- Left: CT. Right: PSMA PET, same axial level, [18F]PSMA-1007 tracer
- slice position z = -463 mm
- PET matrix 200×200, 4.1 mm in-plane voxel size
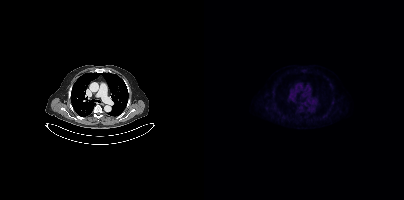
Findings: No tumor lesions annotated on this slice.